modality: PSMA PET/CT | tracer: 18F-PSMA | view: axial | PET matrix: 200×200
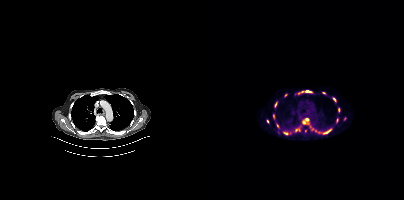
Coordinates are pixels of the whole 404×200 image, on the PET (right) panel. (showing 15 of 18 foci) PSMA-avid tumor lesion bounding boxes (x0, y0)-(x1, y1): (295, 90)-(313, 95) / (302, 118)-(309, 124) / (295, 128)-(300, 131) / (323, 130)-(330, 133) / (333, 97)-(336, 101) / (274, 102)-(277, 107) / (273, 114)-(274, 119) / (266, 119)-(269, 123). Small PSMA-avid foci (2 to 4 PET voxels across) near (center x, center y): (284, 133) / (323, 93) / (277, 125) / (338, 108) / (312, 129) / (305, 130) / (315, 130).